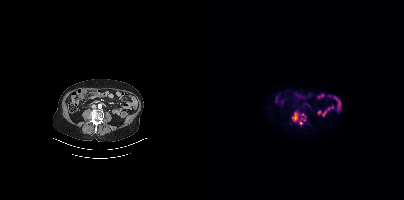
Coordinates are pixels of the whole 404×200 image, on the PET (right) panel. PSMA-avid tumor lesion bounding box (x0,y0,x1,y1): [292,111,306,124]. Small PSMA-avid focus (2 to 4 PET voxels across) near (center x, center y): (291, 123).